Left: CT. Right: PSMA PET, same axial level, 18F tracer. Acquired on Siemens Biograph mCT Flow 20. Slice position z = 236 mm. PET matrix 200×200, 4.1 mm in-plane voxel size.
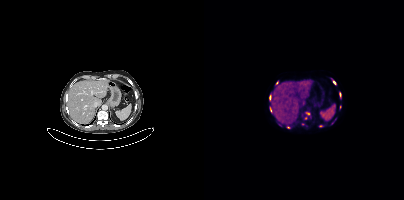
Coordinates are pixels of the whole 404×200 image, on the PET (right) panel. PSMA-avid tumor lesion bounding boxes (partial; 6 more foci not listed):
| # | x0 | y0 | x1 | y1 |
|---|---|---|---|---|
| 1 | 270 | 107 | 271 | 111 |
Small PSMA-avid foci (2 to 4 PET voxels across) near (center x, center y): (334, 82); (308, 114); (277, 83); (340, 106); (302, 123).